modality: PSMA PET/CT | tracer: [18F]PSMA-1007 | view: axial | PET matrix: 200×200
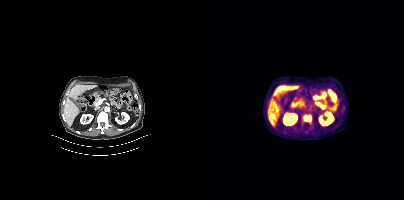
Coordinates are pixels of the whole 404×200 image, on the PET (right) panel. PSMA-avid tumor lesion bounding box (x0,y0,x1,y1): [303,115,311,121].